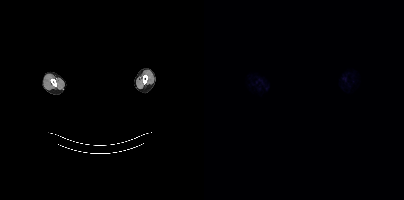
This slice has no annotated PSMA-avid lesion.
modality: PSMA PET/CT | tracer: 18F-PSMA | view: axial | PET matrix: 200×200 | de-identification: head region blacked out before release